modality: PSMA PET/CT | tracer: 18F-PSMA | view: axial
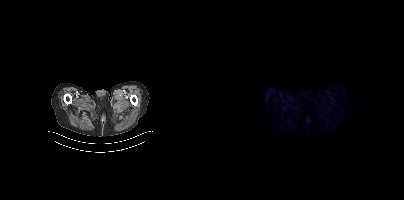
Negative for PSMA-avid disease on this slice.